Technique: Two-panel axial: CT | PSMA PET, [18F]PSMA-1007 tracer. acquired on GE Discovery 690.
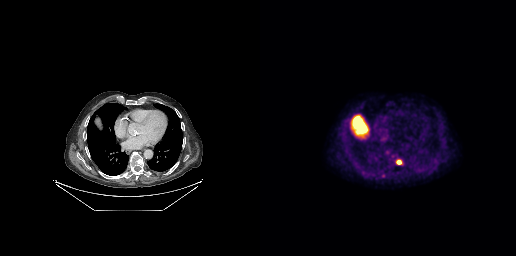
Findings: Coordinates are pixels of the whole 516×256 image, on the PET (right) panel. PSMA-avid tumor lesion bounding box (x0, y0)-(x1, y1): (397, 160)-(401, 164). Small PSMA-avid focus (2 to 4 PET voxels across) near (center x, center y): (383, 175).